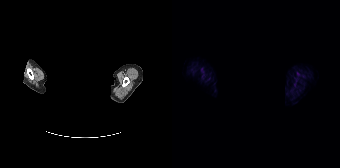
modality: PSMA PET/CT | tracer: 18F-PSMA | view: axial | redaction: head region blanked (face removed)
This slice has no annotated PSMA-avid lesion.